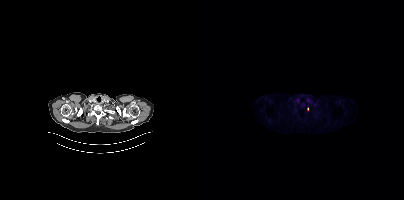
Paired axial CT (left) and PSMA PET (right), 18F tracer. Coordinates are pixels of the whole 404×200 image, on the PET (right) panel. Small PSMA-avid focus (2 to 4 PET voxels across) near (center x, center y): (307, 109).